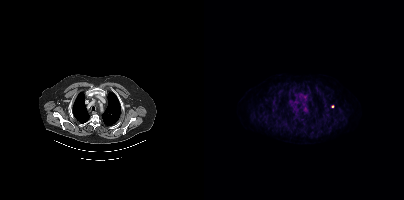
Coordinates are pixels of the whole 404×200 image, on the PET (right) panel. Small PSMA-avid focus (2 to 4 PET voxels across) near (center x, center y): (332, 106). Paired axial CT (left) and PSMA PET (right), 18F-PSMA tracer. Acquired on Siemens Biograph mCT Flow 20. Slice position z = -953 mm. PET matrix 200×200, 4.1 mm in-plane voxel size.